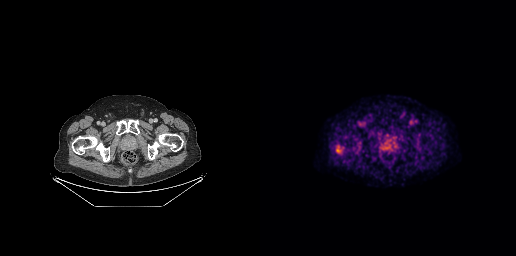
modality: PSMA PET/CT | tracer: 18F | view: axial | PET matrix: 256×256
Coordinates are pixels of the whole 516×256 image, on the PET (right) panel. PSMA-avid tumor lesion bounding box (x0,y0,x1,y1): [336,145,343,154].